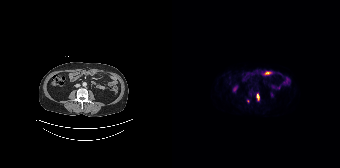
{"modality":"PSMA PET/CT","view":"axial","tracer":"18F-PSMA","image_size":[340,168],"boxes_on":"pet_panel","coord_format":"x0,y0,x1,y1","lesion_bboxes":[[256,93,259,100]],"small_foci_centers":[[247,101]]}